Technique: Left: CT. Right: PSMA PET, same axial level, 68Ga tracer.
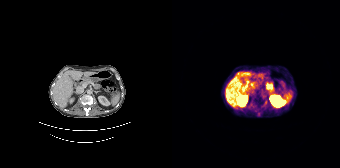
Findings: Negative for PSMA-avid disease on this slice.